- Left: CT. Right: PSMA PET, same axial level, [18F]PSMA-1007 tracer
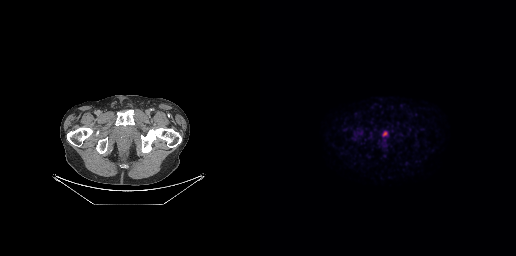
Findings: This slice has no annotated PSMA-avid lesion.